Paired axial CT (left) and PSMA PET (right), 18F-PSMA tracer.
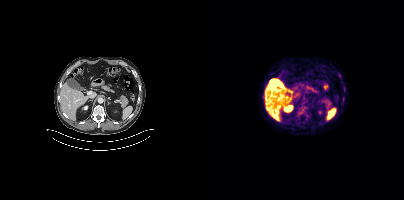
This slice has no annotated PSMA-avid lesion.